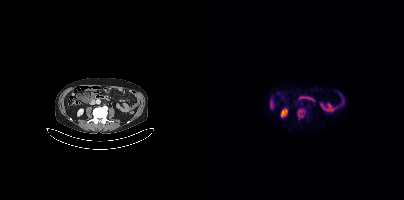
{"image_size":[404,200],"boxes_on":"pet_panel","coord_format":"x0,y0,x1,y1","lesion_bboxes":[[297,108,305,119]],"modality":"PSMA PET/CT","view":"axial","tracer":"[18F]PSMA-1007"}